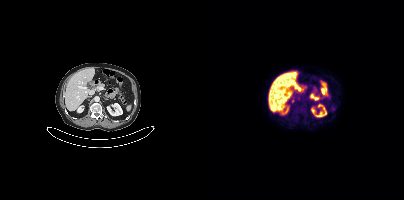
Coordinates are pixels of the whole 404×200 image, on the PET (right) panel. Small PSMA-avid focus (2 to 4 PET voxels across) near (center x, center y): (293, 100).